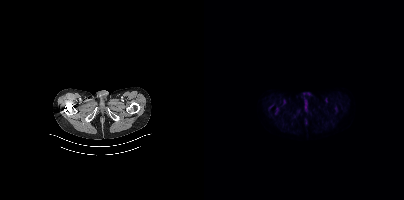
{"modality":"PSMA PET/CT","view":"axial","tracer":"18F","image_size":[404,200],"boxes_on":"pet_panel","coord_format":"x0,y0,x1,y1","psma_avid_lesions":false}